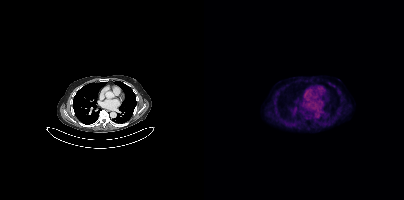
{"image_size":[404,200],"boxes_on":"pet_panel","coord_format":"x0,y0,x1,y1","psma_avid_lesions":false,"modality":"PSMA PET/CT","view":"axial","tracer":"[18F]PSMA-1007"}